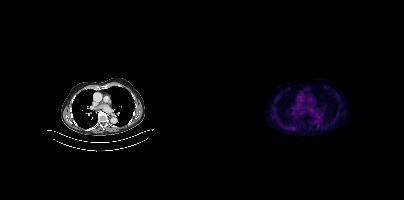
Coordinates are pixels of the whole 404×200 image, on the PET (right) panel. Small PSMA-avid focus (2 to 4 PET voxels across) near (center x, center y): (318, 125).